The head region is masked for de-identification.
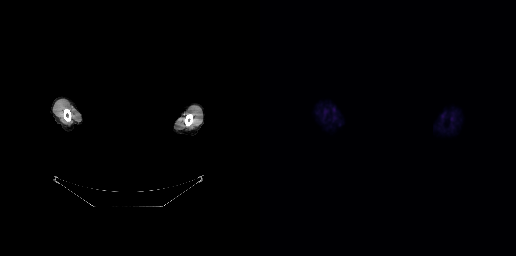
This slice has no annotated PSMA-avid lesion.